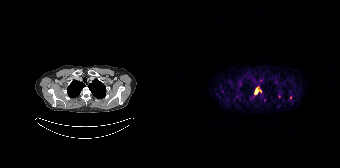
{"image_size":[340,168],"boxes_on":"pet_panel","coord_format":"x0,y0,x1,y1","partial":true,"lesion_bboxes":[[254,87,258,94]],"small_foci_centers":[[279,95],[290,97],[260,90]],"modality":"PSMA PET/CT","view":"axial","tracer":"68Ga"}